Paired axial CT (left) and PSMA PET (right), 18F-PSMA tracer. Acquired on Siemens Biograph mCT Flow 20. Slice position z = -526 mm.
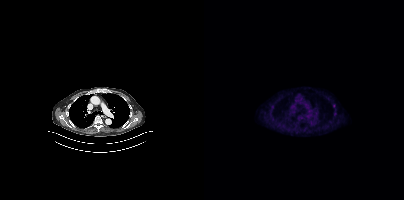
Coordinates are pixels of the whole 404×200 image, on the PET (right) panel. (showing 1 of 2 foci) Small PSMA-avid focus (2 to 4 PET voxels across) near (center x, center y): (333, 106).